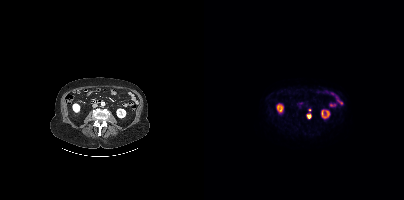
{"image_size":[404,200],"boxes_on":"pet_panel","coord_format":"x0,y0,x1,y1","lesion_bboxes":[],"small_foci_centers":[[309,116]],"modality":"PSMA PET/CT","view":"axial","tracer":"18F-PSMA"}